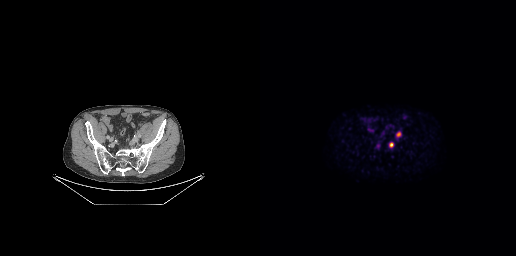
Coordinates are pixels of the whole 516×256 image, on the PET (right) panel. PSMA-avid tumor lesion bounding boxes (x1, y1, x2, y2): x1=389 y1=142 x2=393 y2=147 / x1=396 y1=132 x2=400 y2=137.